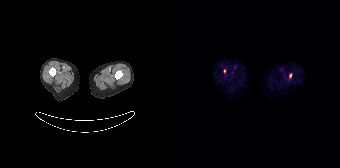
{"modality":"PSMA PET/CT","view":"axial","tracer":"68Ga-PSMA","image_size":[340,168],"boxes_on":"pet_panel","coord_format":"x0,y0,x1,y1","lesion_bboxes":[],"small_foci_centers":[[290,75],[224,71]]}